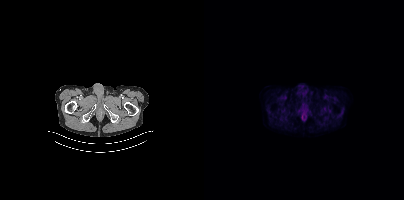
No PSMA-avid tumor lesions on this slice. Left: CT. Right: PSMA PET, same axial level, [18F]PSMA-1007 tracer. Acquired on Siemens Biograph mCT Flow 20. PET matrix 200×200, 4.1 mm in-plane voxel size.